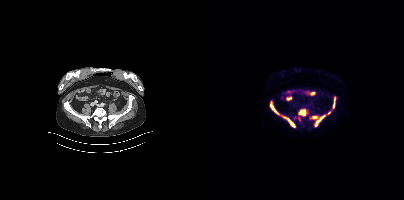
Coordinates are pixels of the whole 404×200 image, on the PET (right) panel. PSMA-avid tumor lesion bounding boxes (x1, y1, x2, y2): x1=313 y1=115 x2=325 y2=125; x1=299 y1=109 x2=305 y2=115; x1=284 y1=117 x2=294 y2=127; x1=270 y1=102 x2=278 y2=114; x1=333 y1=97 x2=335 y2=107. Small PSMA-avid focus (2 to 4 PET voxels across) near (center x, center y): (329, 112).